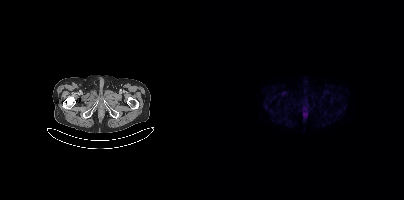
Two-panel axial: CT | PSMA PET, 18F-PSMA tracer. Slice position z = -969 mm. No tumor lesions annotated on this slice.